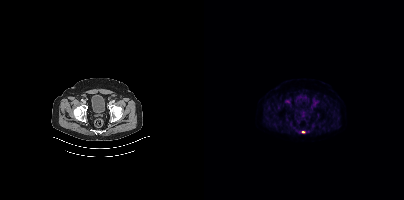
{"modality":"PSMA PET/CT","view":"axial","tracer":"[18F]PSMA-1007","image_size":[404,200],"boxes_on":"pet_panel","coord_format":"x0,y0,x1,y1","lesion_bboxes":[[301,131,305,133]]}